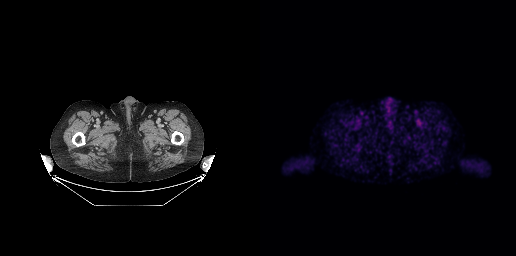
No PSMA-avid tumor lesions on this slice.